modality: PSMA PET/CT | tracer: 18F | view: axial
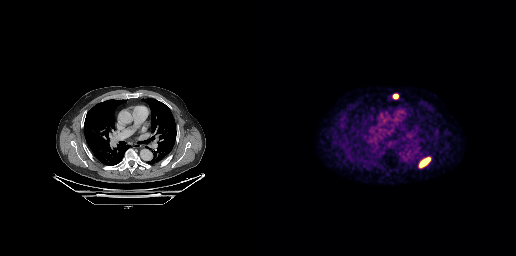
Coordinates are pixels of the whole 516×256 image, on the PET (right) panel. PSMA-avid tumor lesion bounding boxes (x0,y0,x1,y1): [419,157,430,168], [392,93,398,99].